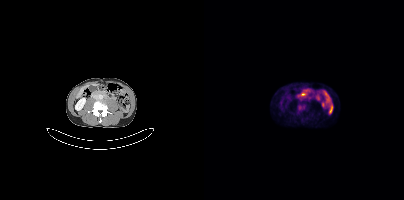
modality: PSMA PET/CT | tracer: [18F]PSMA-1007 | view: axial
Coordinates are pixels of the whole 404×200 image, on the PET (right) panel. PSMA-avid tumor lesion bounding box (x0, y0)-(x1, y1): (298, 104)-(303, 110).